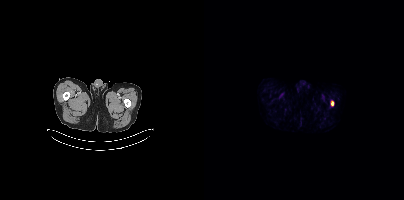
Technique: Paired axial CT (left) and PSMA PET (right), 18F-PSMA tracer. acquired on Siemens Biograph mCT Flow 20.
Findings: Coordinates are pixels of the whole 404×200 image, on the PET (right) panel. PSMA-avid tumor lesion bounding box (x0, y0)-(x1, y1): (331, 101)-(334, 106).